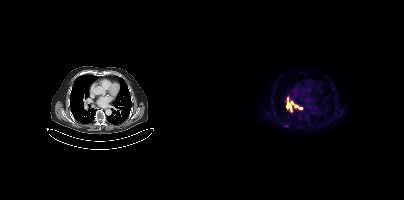
{"modality":"PSMA PET/CT","view":"axial","tracer":"[18F]PSMA-1007","image_size":[404,200],"boxes_on":"pet_panel","coord_format":"x0,y0,x1,y1","lesion_bboxes":[[295,105,302,109]]}